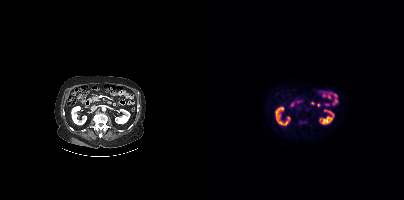
Findings: Negative for PSMA-avid disease on this slice.
- Paired axial CT (left) and PSMA PET (right), 18F tracer
- acquired on Siemens Biograph mCT Flow 20
- PET matrix 200×200, 4.1 mm in-plane voxel size